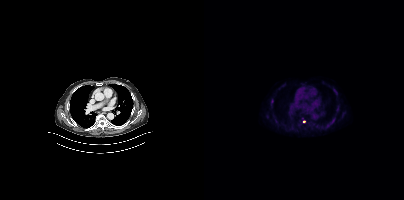
Coordinates are pixels of the whole 404×200 image, on the PET (right) panel. Small PSMA-avid focus (2 to 4 PET voxels across) near (center x, center y): (304, 121).
modality: PSMA PET/CT | tracer: 18F | view: axial